Technique: Two-panel axial: CT | PSMA PET, 18F tracer. acquired on Siemens Biograph mCT Flow 20. slice 279 of 407. PET matrix 200×200, 4.1 mm in-plane voxel size.
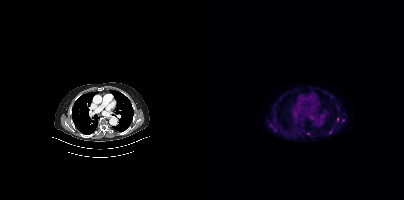
Findings: Coordinates are pixels of the whole 404×200 image, on the PET (right) panel. (showing 5 of 6 foci) Small PSMA-avid foci (2 to 4 PET voxels across) near (center x, center y): (271, 125), (308, 133), (330, 132), (299, 132), (337, 118).